Technique: Left: CT. Right: PSMA PET, same axial level, 18F tracer. slice 249 of 427.
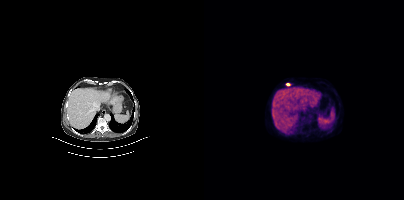
Findings: Coordinates are pixels of the whole 404×200 image, on the PET (right) panel. Small PSMA-avid focus (2 to 4 PET voxels across) near (center x, center y): (287, 84).